- Paired axial CT (left) and PSMA PET (right), 18F-PSMA tracer
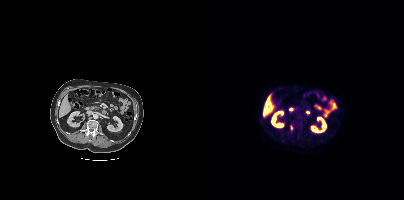
Findings: Coordinates are pixels of the whole 404×200 image, on the PET (right) panel. PSMA-avid tumor lesion bounding box (x0,y0,x1,y1): [290,125,292,130].